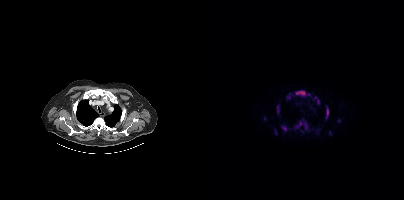
Coordinates are pixels of the whole 404×200 image, on the PET (right) panel. (showing 15 of 17 foci) PSMA-avid tumor lesion bounding boxes (x1, y1, x2, y2): x1=295 y1=90 x2=306 y2=96; x1=294 y1=121 x2=302 y2=129; x1=325 y1=108 x2=329 y2=119; x1=281 y1=125 x2=287 y2=131; x1=304 y1=122 x2=307 y2=129; x1=275 y1=129 x2=277 y2=134; x1=277 y1=105 x2=278 y2=110. Small PSMA-avid foci (2 to 4 PET voxels across) near (center x, center y): (318, 101); (288, 97); (308, 94); (264, 118); (339, 120); (302, 131); (315, 97); (329, 132).